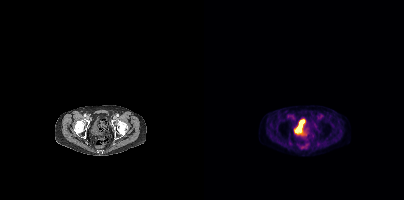
No tumor lesions annotated on this slice.